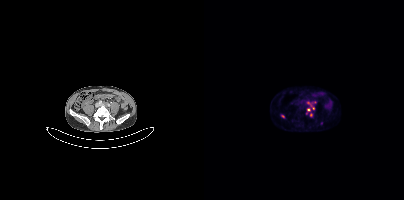
Coordinates are pixels of the whole 404×200 image, on the PET (right) panel. PSMA-avid tumor lesion bounding boxes (partial; 1 more focus not listed):
| # | x0 | y0 | x1 | y1 |
|---|---|---|---|---|
| 1 | 307 | 102 | 314 | 109 |
Small PSMA-avid foci (2 to 4 PET voxels across) near (center x, center y): (308, 109); (310, 115); (282, 116).
Two-panel axial: CT | PSMA PET, 68Ga-PSMA tracer. Slice position z = -1542 mm. PET matrix 200×200, 4.1 mm in-plane voxel size.